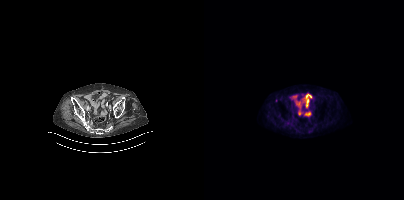
modality: PSMA PET/CT | tracer: [18F]PSMA-1007 | view: axial | PET matrix: 200×200
Only PSMA-avid lesion pieces thinner than 2 PET voxels on this slice (not listed).